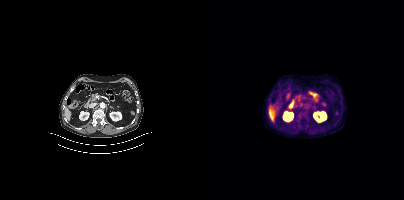
Negative for PSMA-avid disease on this slice.
modality: PSMA PET/CT | tracer: 18F | view: axial | PET matrix: 200×200